Two-panel axial: CT | PSMA PET, [68Ga]Ga-PSMA-11 tracer. Acquired on GE Discovery 690.
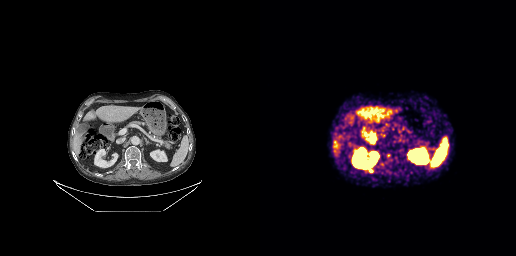
Coordinates are pixels of the whole 516×256 image, on the PET (right) panel. Small PSMA-avid foci (2 to 4 PET voxels across) near (center x, center y): (372, 170); (388, 155).